- Two-panel axial: CT | PSMA PET, 68Ga tracer
- PET matrix 168×168, 4.1 mm in-plane voxel size
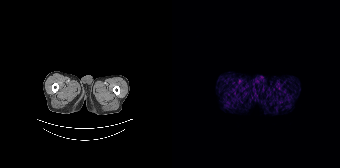
Findings: This slice has no annotated PSMA-avid lesion.